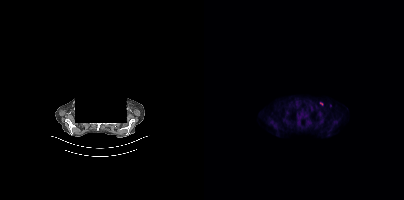
de-identification: facial region redacted | modality: PSMA PET/CT | tracer: 18F | view: axial | PET matrix: 200×200
Coordinates are pixels of the whole 404×200 image, on the PET (right) panel. Small PSMA-avid foci (2 to 4 PET voxels across) near (center x, center y): (330, 105); (321, 103).